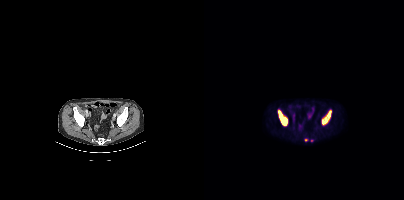
- Left: CT. Right: PSMA PET, same axial level, 18F-PSMA tracer
- slice position z = -367 mm
- PET matrix 200×200, 4.1 mm in-plane voxel size
Findings: Coordinates are pixels of the whole 404×200 image, on the PET (right) panel. (showing 2 of 3 foci) PSMA-avid tumor lesion bounding boxes (x1, y1, x2, y2): x1=278 y1=111 x2=286 y2=125; x1=322 y1=110 x2=331 y2=124.